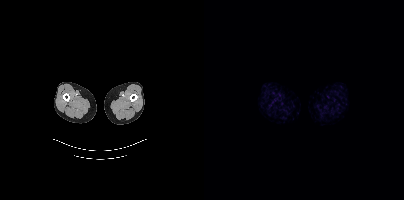
Two-panel axial: CT | PSMA PET, 18F-PSMA tracer. Acquired on Siemens Biograph mCT Flow 20. Negative for PSMA-avid disease on this slice.